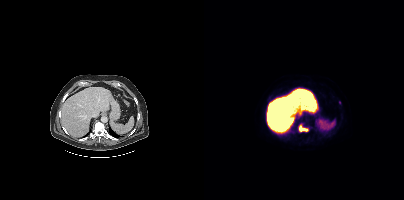
{"modality":"PSMA PET/CT","view":"axial","tracer":"18F","image_size":[404,200],"boxes_on":"pet_panel","coord_format":"x0,y0,x1,y1","lesion_bboxes":[[299,125,308,131]],"small_foci_centers":[[339,102]]}